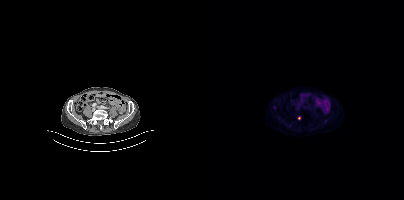
Findings: Only PSMA-avid lesion pieces thinner than 2 PET voxels on this slice (not listed).
- Paired axial CT (left) and PSMA PET (right), 18F-PSMA tracer
- slice 116 of 405